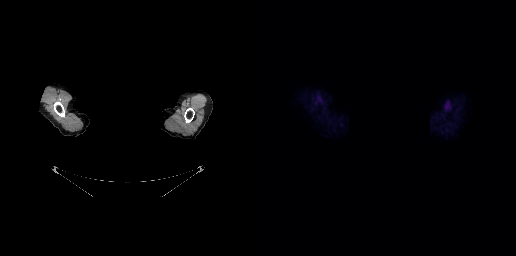
This slice has no annotated PSMA-avid lesion. De-identified by setting a box covering the face to black before release. Paired axial CT (left) and PSMA PET (right), 18F tracer. Acquired on GE Discovery 690.